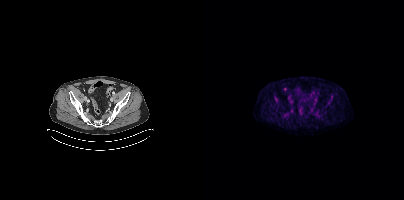
{"modality":"PSMA PET/CT","view":"axial","tracer":"[18F]PSMA-1007","image_size":[404,200],"boxes_on":"pet_panel","coord_format":"x0,y0,x1,y1","lesion_bboxes":[],"small_foci_centers":[[284,89]]}